Technique: Two-panel axial: CT | PSMA PET, 18F tracer. slice position z = -647 mm. PET matrix 200×200, 4.1 mm in-plane voxel size.
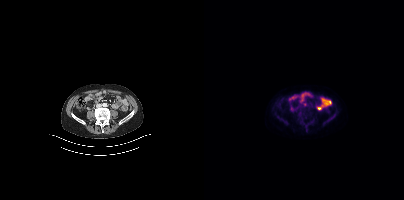
Findings: Coordinates are pixels of the whole 404×200 image, on the PET (right) panel. Small PSMA-avid focus (2 to 4 PET voxels across) near (center x, center y): (304, 104).